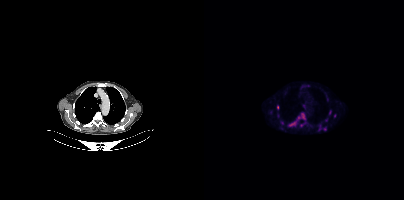
Technique: Paired axial CT (left) and PSMA PET (right), 18F-PSMA tracer. acquired on Siemens Biograph mCT Flow 20.
Findings: Coordinates are pixels of the whole 404×200 image, on the PET (right) panel. (showing 7 of 9 foci) PSMA-avid tumor lesion bounding box (x1, y1, x2, y2): x1=290 y1=113 x2=305 y2=126. Small PSMA-avid foci (2 to 4 PET voxels across) near (center x, center y): (277, 107) / (325, 129) / (330, 112) / (270, 112) / (334, 115) / (301, 125).